- Left: CT. Right: PSMA PET, same axial level, [18F]PSMA-1007 tracer
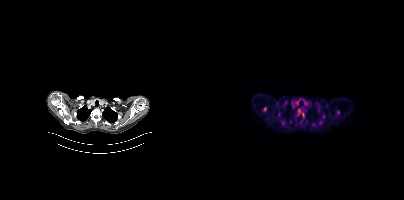
Findings: Coordinates are pixels of the whole 404×200 image, on the PET (right) panel. (showing 1 of 5 foci) Small PSMA-avid focus (2 to 4 PET voxels across) near (center x, center y): (265, 109).